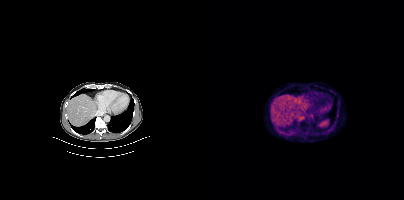
Findings: Coordinates are pixels of the whole 404×200 image, on the PET (right) panel. PSMA-avid tumor lesion bounding box (x0, y0)-(x1, y1): (297, 114)-(305, 121).
Technique: Two-panel axial: CT | PSMA PET, [18F]PSMA-1007 tracer. slice 265 of 448. PET matrix 200×200, 4.1 mm in-plane voxel size.